Two-panel axial: CT | PSMA PET, 18F-PSMA tracer. Slice 31 of 299. PET matrix 256×256, 2.7 mm in-plane voxel size.
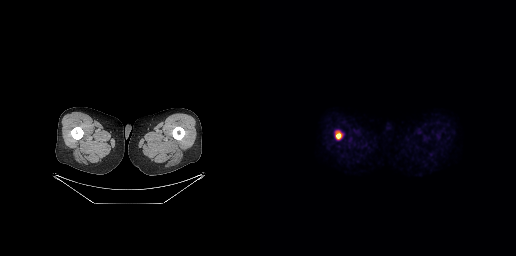
Coordinates are pixels of the whole 516×256 image, on the PET (right) panel. PSMA-avid tumor lesion bounding box (x0, y0)-(x1, y1): (335, 131)-(341, 139).